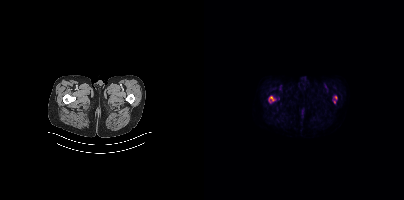
Technique: Two-panel axial: CT | PSMA PET, [18F]PSMA-1007 tracer. slice position z = -1538 mm. PET matrix 200×200, 4.1 mm in-plane voxel size.
Findings: Coordinates are pixels of the whole 404×200 image, on the PET (right) panel. PSMA-avid tumor lesion bounding box (x1, y1, x2, y2): x1=269 y1=96 x2=273 y2=100. Small PSMA-avid foci (2 to 4 PET voxels across) near (center x, center y): (335, 97) | (334, 101).